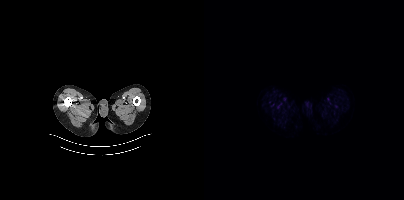
{"modality":"PSMA PET/CT","view":"axial","tracer":"18F","image_size":[404,200],"boxes_on":"pet_panel","coord_format":"x0,y0,x1,y1","psma_avid_lesions":false}